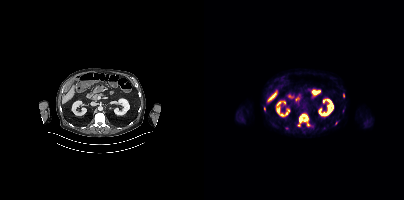
Coordinates are pixels of the whole 404×200 image, on the PET (right) panel. (showing 4 of 6 foci) PSMA-avid tumor lesion bounding box (x0,y0,x1,y1): [299,114,308,122]. Small PSMA-avid foci (2 to 4 PET voxels across) near (center x, center y): (264, 108); (336, 123); (308, 124).
modality: PSMA PET/CT | tracer: 18F-PSMA | view: axial | PET matrix: 200×200